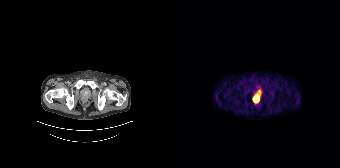
Coordinates are pixels of the whole 340×168 image, on the PET (right) panel. PSMA-avid tumor lesion bounding box (x0,y0,x1,y1): [253,96,258,102].